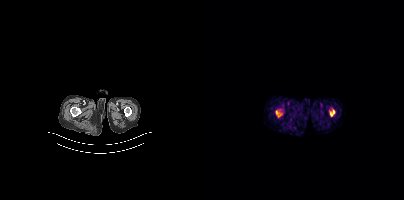
Coordinates are pixels of the whole 404×200 image, on the PET (right) panel. PSMA-avid tumor lesion bounding box (x1, y1, x2, y2): x1=275 y1=110 x2=281 y2=114.